- Two-panel axial: CT | PSMA PET, [18F]PSMA-1007 tracer
- slice position z = -1113 mm
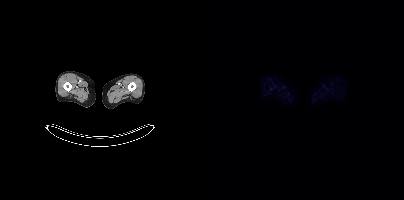
Findings: Negative for PSMA-avid disease on this slice.